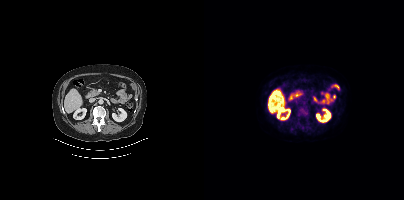
{"modality":"PSMA PET/CT","view":"axial","tracer":"[18F]PSMA-1007","image_size":[404,200],"boxes_on":"pet_panel","coord_format":"x0,y0,x1,y1","lesion_bboxes":[[297,106,309,119]]}